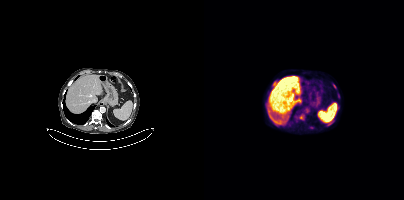
Coordinates are pixels of the whole 404×200 image, on the PET (right) panel. PSMA-avid tumor lesion bounding box (x0,y0,x1,y1): [299,114,304,119]. Small PSMA-avid focus (2 to 4 PET voxels across) near (center x, center y): (334, 86).